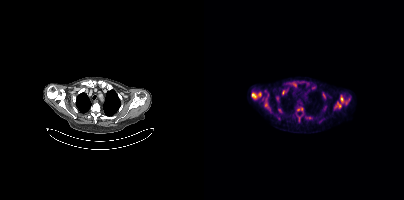
Coordinates are pixels of the whole 404×200 image, on the PET (right) panel. (showing 9 of 13 foci) PSMA-avid tumor lesion bounding boxes (x1, y1, x2, y2): x1=334 y1=102 x2=341 y2=108 | x1=264 y1=103 x2=270 y2=111 | x1=252 y1=93 x2=256 y2=98 | x1=340 y1=95 x2=343 y2=102 | x1=286 y1=82 x2=292 y2=85 | x1=282 y1=90 x2=284 y2=94. Small PSMA-avid foci (2 to 4 PET voxels across) near (center x, center y): (259, 94) | (299, 118) | (346, 103).